Technique: Paired axial CT (left) and PSMA PET (right), [18F]PSMA-1007 tracer. PET matrix 200×200, 4.1 mm in-plane voxel size.
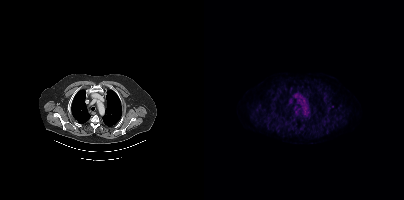
Findings: Negative for PSMA-avid disease on this slice.